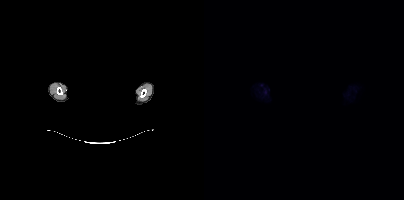
No PSMA-avid tumor lesions on this slice. Face de-identified by blanking a block of the head. Left: CT. Right: PSMA PET, same axial level, 18F tracer. PET matrix 200×200, 4.1 mm in-plane voxel size.